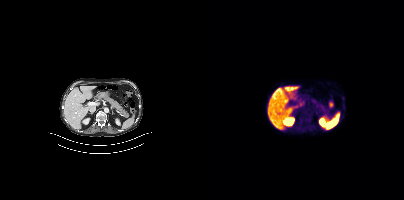
Two-panel axial: CT | PSMA PET, 18F-PSMA tracer. Acquired on Siemens Biograph mCT Flow 20. PET matrix 200×200, 4.1 mm in-plane voxel size.
Coordinates are pixels of the whole 404×200 image, on the PET (right) panel. PSMA-avid tumor lesion bounding boxes:
| # | x0 | y0 | x1 | y1 |
|---|---|---|---|---|
| 1 | 305 | 116 | 311 | 122 |